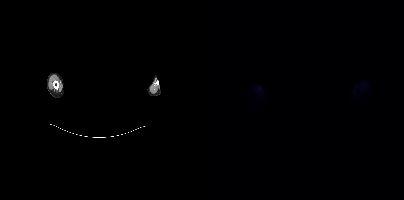
Findings: No tumor lesions annotated on this slice.
Technique: Paired axial CT (left) and PSMA PET (right), 18F tracer.
Note: Face de-identified by blanking a block of the head.